Paired axial CT (left) and PSMA PET (right), 18F tracer. PET matrix 200×200, 4.1 mm in-plane voxel size.
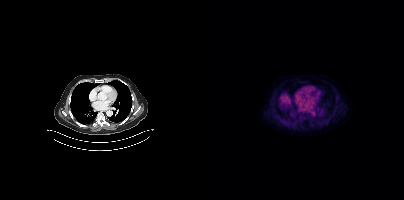
This slice has no annotated PSMA-avid lesion.